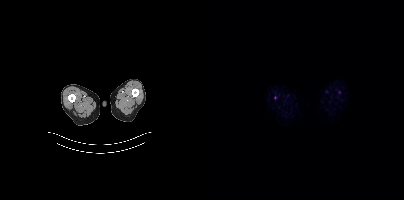
Technique: Left: CT. Right: PSMA PET, same axial level, [18F]PSMA-1007 tracer. acquired on Siemens Biograph mCT Flow 20.
Findings: Only PSMA-avid lesion pieces thinner than 2 PET voxels on this slice (not listed).